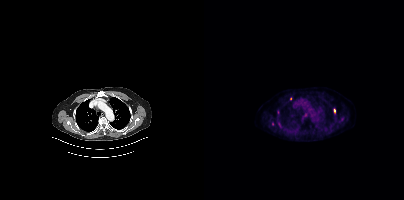
Coordinates are pixels of the whole 404×200 image, on the PET (right) panel. (showing 6 of 7 foci) Small PSMA-avid foci (2 to 4 PET voxels across) near (center x, center y): (272, 123) / (334, 110) / (278, 112) / (290, 98) / (341, 118) / (280, 126).